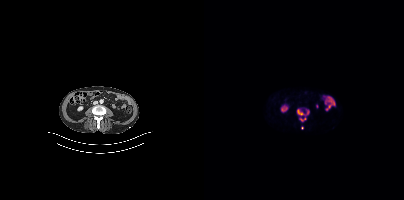
Left: CT. Right: PSMA PET, same axial level, [18F]PSMA-1007 tracer.
Coordinates are pixels of the whole 404×200 image, on the PET (right) panel. PSMA-avid tumor lesion bounding boxes:
| # | x0 | y0 | x1 | y1 |
|---|---|---|---|---|
| 1 | 297 | 109 | 309 | 115 |
| 2 | 300 | 117 | 306 | 121 |
Small PSMA-avid focus (2 to 4 PET voxels across) near (center x, center y): (302, 128).